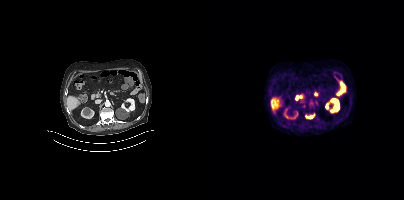
Left: CT. Right: PSMA PET, same axial level, 18F tracer. PET matrix 200×200, 4.1 mm in-plane voxel size. Coordinates are pixels of the whole 404×200 image, on the PET (right) panel. PSMA-avid tumor lesion bounding box (x0, y0)-(x1, y1): (306, 114)-(314, 118).